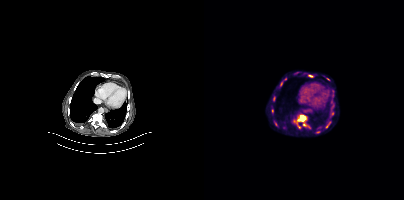
modality: PSMA PET/CT | tracer: 18F-PSMA | view: axial | PET matrix: 200×200
Coordinates are pixels of the whole 404×200 image, on the PET (right) panel. (showing 1 of 3 foci) PSMA-avid tumor lesion bounding box (x1, y1, x2, y2): x1=294 y1=114 x2=306 y2=125.